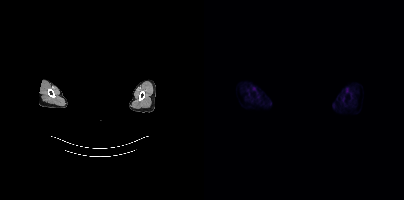
Two-panel axial: CT | PSMA PET, 18F-PSMA tracer. Acquired on Siemens Biograph mCT Flow 20. PET matrix 200×200, 4.1 mm in-plane voxel size. A rectangular block over the head has been blanked out for de-identification. Negative for PSMA-avid disease on this slice.